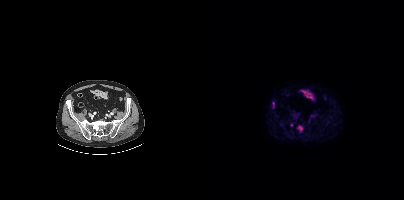
Paired axial CT (left) and PSMA PET (right), [18F]PSMA-1007 tracer.
Coordinates are pixels of the whole 404×200 image, on the PET (right) panel. PSMA-avid tumor lesion bounding boxes (partial; 2 more foci not listed):
| # | x0 | y0 | x1 | y1 |
|---|---|---|---|---|
| 1 | 298 | 126 | 302 | 130 |